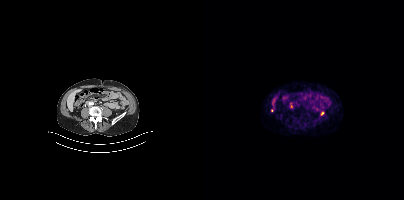
Coordinates are pixels of the whole 404×200 image, on the PET (right) panel. (showing 1 of 3 foci) Small PSMA-avid focus (2 to 4 PET voxels across) near (center x, center y): (291, 105). Paired axial CT (left) and PSMA PET (right), 68Ga-PSMA tracer. Acquired on Siemens Biograph mCT Flow 20.